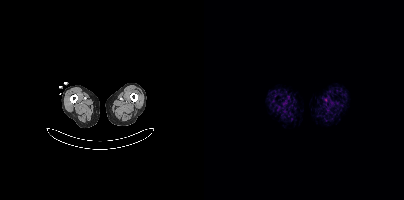
Technique: Two-panel axial: CT | PSMA PET, 18F-PSMA tracer. acquired on Siemens Biograph mCT Flow 20.
Findings: No PSMA-avid tumor lesions on this slice.